Technique: Left: CT. Right: PSMA PET, same axial level, [18F]PSMA-1007 tracer. PET matrix 200×200, 4.1 mm in-plane voxel size.
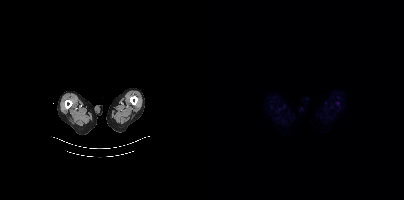
Findings: No tumor lesions annotated on this slice.